Technique: Two-panel axial: CT | PSMA PET, 18F-PSMA tracer. slice 106 of 381.
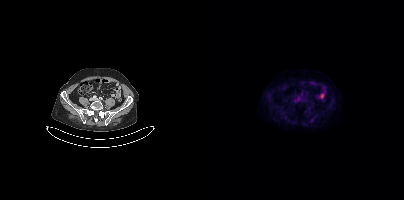
Findings: No tumor lesions annotated on this slice.